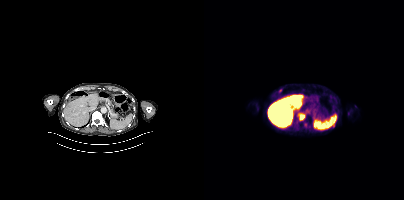
Coordinates are pixels of the whole 404×200 image, on the PET (right) panel. PSMA-avid tumor lesion bounding box (x1, y1, x2, y2): x1=300 y1=116 x2=304 y2=119.